- Paired axial CT (left) and PSMA PET (right), 18F-PSMA tracer
- acquired on Siemens Biograph mCT Flow 20
- slice 343 of 411
- PET matrix 200×200, 4.1 mm in-plane voxel size
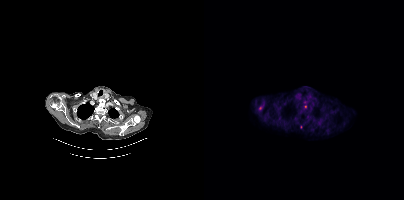
Findings: Coordinates are pixels of the whole 404×200 image, on the PET (right) panel. Small PSMA-avid foci (2 to 4 PET voxels across) near (center x, center y): (279, 118) / (305, 106) / (300, 127).